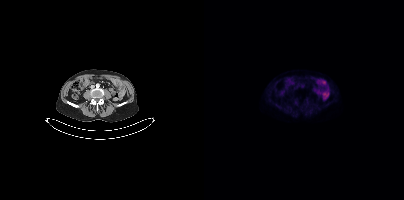
No PSMA-avid tumor lesions on this slice.